- Two-panel axial: CT | PSMA PET, [18F]PSMA-1007 tracer
- acquired on GE Discovery 690
- PET matrix 256×256, 2.7 mm in-plane voxel size
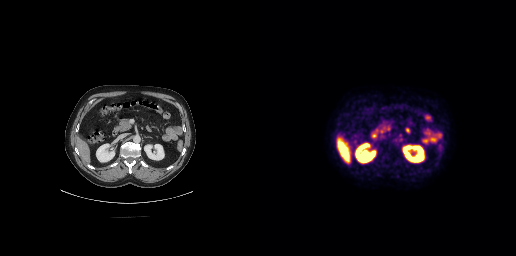
Findings: No tumor lesions annotated on this slice.